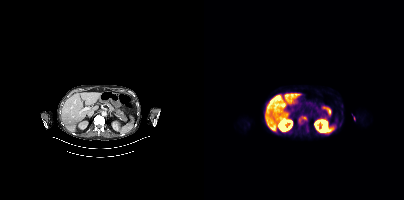
{"modality":"PSMA PET/CT","view":"axial","tracer":"18F-PSMA","image_size":[404,200],"boxes_on":"pet_panel","coord_format":"x0,y0,x1,y1","partial":true,"lesion_bboxes":[[298,116,307,124]]}